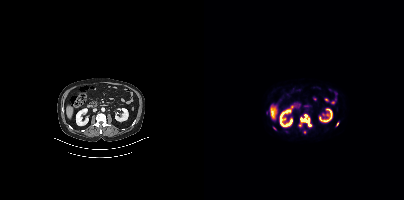
Coordinates are pixels of the whole 404×200 image, on the PET (right) panel. PSMA-avid tumor lesion bounding box (x0,y0,x1,y1): [300,115,311,126]. Small PSMA-avid foci (2 to 4 PET voxels across) near (center x, center y): (304, 132) (274, 128) (337, 124) (299, 125).